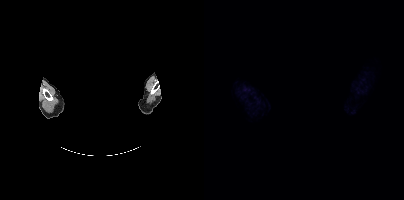
Negative for PSMA-avid disease on this slice. Two-panel axial: CT | PSMA PET, 18F tracer. Acquired on Siemens Biograph mCT Flow 20. Slice 418 of 435. PET matrix 200×200, 4.1 mm in-plane voxel size. Head region blanked for anonymization (face removed).